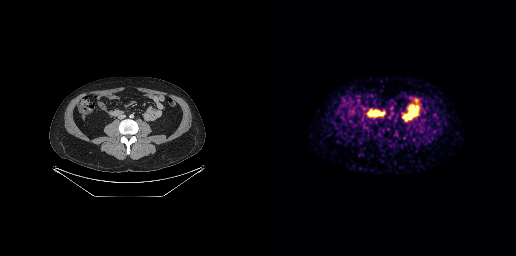
This slice has no annotated PSMA-avid lesion.